Left: CT. Right: PSMA PET, same axial level, 18F-PSMA tracer.
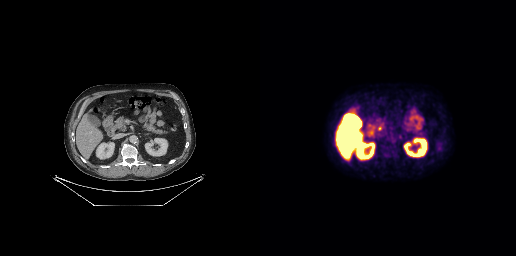
Coordinates are pixels of the whole 516×256 image, on the PET (right) panel. Small PSMA-avid focus (2 to 4 PET voxels across) near (center x, center y): (400, 136).